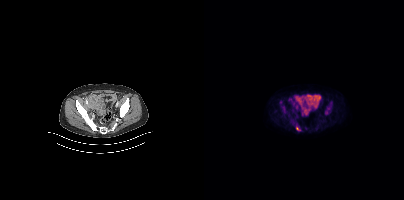
Coordinates are pixels of the whole 404×200 image, on the PET (right) panel. (showing 2 of 4 foci) PSMA-avid tumor lesion bounding boxes (x0,y0,x1,y1): [296,126,300,130] [283,107,284,111].